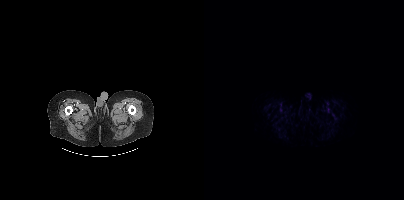
No tumor lesions annotated on this slice. Two-panel axial: CT | PSMA PET, [18F]PSMA-1007 tracer. Acquired on Siemens Biograph mCT Flow 20.